Left: CT. Right: PSMA PET, same axial level, 68Ga-PSMA tracer. Acquired on Siemens Biograph mCT Flow 20. Slice 116 of 373. PET matrix 200×200, 4.1 mm in-plane voxel size.
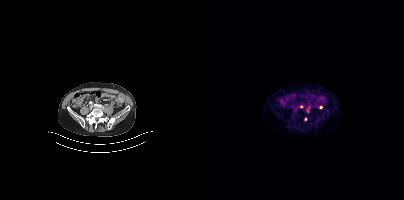
Coordinates are pixels of the whole 404×200 image, on the PET (right) panel. Small PSMA-avid foci (2 to 4 PET voxels across) near (center x, center y): (321, 107) (305, 119) (301, 106).